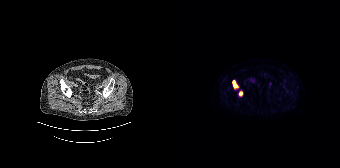
Coordinates are pixels of the whole 340×168 image, on the PET (right) panel. PSMA-avid tumor lesion bounding boxes (x1, y1, x2, y2): x1=232 y1=80 x2=238 y2=89 / x1=239 y1=91 x2=242 y2=96.